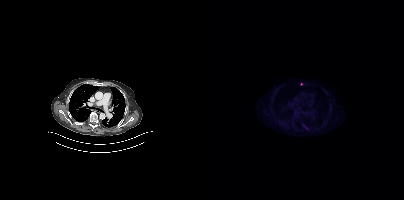
Two-panel axial: CT | PSMA PET, 18F-PSMA tracer. Slice position z = -566 mm. Coordinates are pixels of the whole 404×200 image, on the PET (right) panel. (showing 1 of 2 foci) Small PSMA-avid focus (2 to 4 PET voxels across) near (center x, center y): (301, 84).